Technique: Left: CT. Right: PSMA PET, same axial level, 18F-PSMA tracer. acquired on GE Discovery 690.
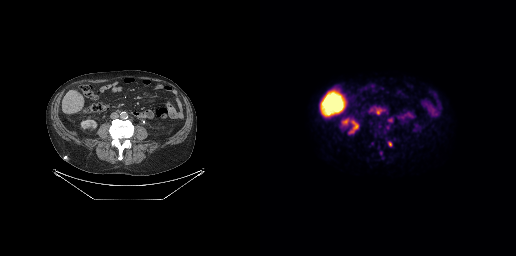
Findings: Coordinates are pixels of the whole 516×256 image, on the PET (right) panel. (showing 3 of 4 foci) PSMA-avid tumor lesion bounding boxes (x0, y0)-(x1, y1): (388, 118)-(392, 122) / (388, 141)-(392, 146). Small PSMA-avid focus (2 to 4 PET voxels across) near (center x, center y): (387, 127).